Paired axial CT (left) and PSMA PET (right), 18F-PSMA tracer. Acquired on GE Discovery 690. Slice position z = -420 mm. PET matrix 256×256, 2.7 mm in-plane voxel size.
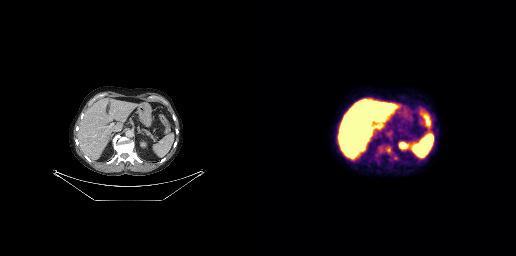
Coordinates are pixels of the whole 516×256 image, on the PET (right) panel. Small PSMA-avid focus (2 to 4 PET voxels across) near (center x, center y): (388, 149).